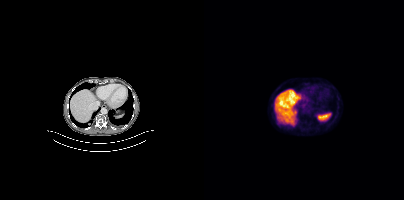
{"modality":"PSMA PET/CT","view":"axial","tracer":"[18F]PSMA-1007","image_size":[404,200],"boxes_on":"pet_panel","coord_format":"x0,y0,x1,y1","lesion_bboxes":[[290,119,296,126]]}